Paired axial CT (left) and PSMA PET (right), 18F tracer. Slice 137 of 454. PET matrix 200×200, 4.1 mm in-plane voxel size.
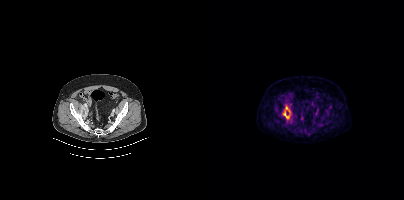
Coordinates are pixels of the whole 404×200 image, on the PET (right) panel. PSMA-avid tumor lesion bounding box (x0,y0,x1,y1): [282,105,291,119].